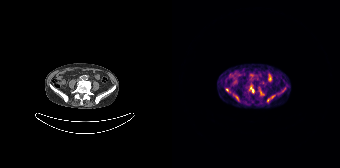
Left: CT. Right: PSMA PET, same axial level, 68Ga-PSMA tracer. Acquired on Siemens Biograph 64-4R TruePoint. Slice position z = -1090 mm. PET matrix 168×168, 4.1 mm in-plane voxel size.
Coordinates are pixels of the whole 340×168 image, on the PET (right) panel. PSMA-avid tumor lesion bounding boxes (partial; 1 more focus not listed):
| # | x0 | y0 | x1 | y1 |
|---|---|---|---|---|
| 1 | 259 | 89 | 264 | 96 |
| 2 | 249 | 86 | 254 | 92 |
| 3 | 226 | 88 | 228 | 92 |
| 4 | 233 | 94 | 238 | 99 |
Small PSMA-avid foci (2 to 4 PET voxels across) near (center x, center y): (267, 100); (272, 96).